Head region blanked for anonymization (face removed).
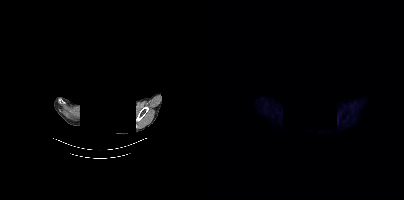
Negative for PSMA-avid disease on this slice.